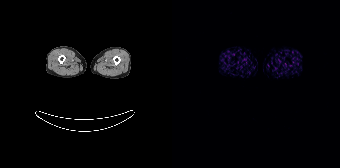
Two-panel axial: CT | PSMA PET, 68Ga-PSMA tracer. PET matrix 168×168, 4.1 mm in-plane voxel size. No PSMA-avid tumor lesions on this slice.